Left: CT. Right: PSMA PET, same axial level, 68Ga-PSMA tracer. PET matrix 256×256, 2.7 mm in-plane voxel size.
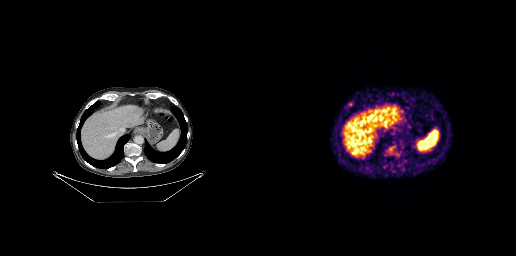
Coordinates are pixels of the whole 516×256 image, on the PET (right) panel. (showing 1 of 2 foci) Small PSMA-avid focus (2 to 4 PET voxels across) near (center x, center y): (350, 104).